Technique: Paired axial CT (left) and PSMA PET (right), 68Ga-PSMA tracer. slice position z = -754 mm.
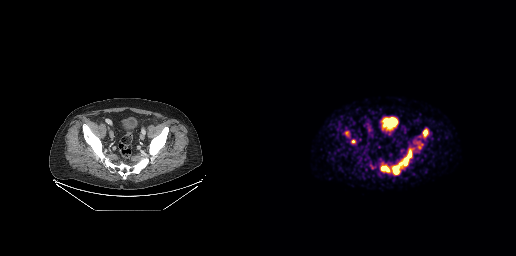
Findings: Coordinates are pixels of the whole 516×256 image, on the PET (right) panel. (showing 4 of 5 foci) PSMA-avid tumor lesion bounding boxes (x0,y0,x1,y1): [392,149,411,174]; [381,165,390,172]; [423,129,427,136]; [351,139,355,143].